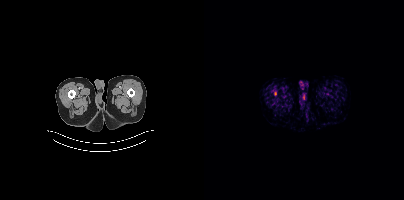
This slice has no annotated PSMA-avid lesion.